- Paired axial CT (left) and PSMA PET (right), 18F tracer
- acquired on Siemens Biograph mCT Flow 20
- PET matrix 200×200, 4.1 mm in-plane voxel size
- privacy masking over the head, with the pixels inside a rectangle set to black
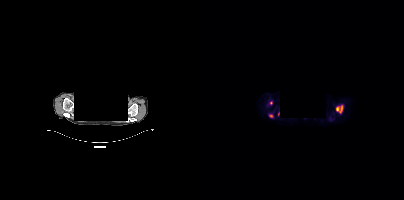
Findings: Coordinates are pixels of the whole 404×200 image, on the PET (right) panel. PSMA-avid tumor lesion bounding boxes (x0,y0,x1,y1): [336,105,342,113]; [269,114,273,117]. Small PSMA-avid focus (2 to 4 PET voxels across) near (center x, center y): (271, 103).